modality: PSMA PET/CT | tracer: [18F]PSMA-1007 | view: axial | PET matrix: 200×200
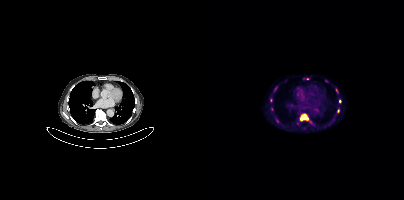
Coordinates are pixels of the whole 404×200 image, on the PET (right) panel. (showing 3 of 5 foci) PSMA-avid tumor lesion bounding box (x0, y0)-(x1, y1): (300, 113)-(311, 122). Small PSMA-avid foci (2 to 4 PET voxels across) near (center x, center y): (338, 110) / (339, 101).